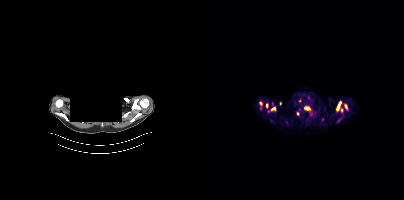
Two-panel axial: CT | PSMA PET, 18F tracer. Slice 312 of 401. An anonymization step blacked out a rectangle over the head in this scan. Coordinates are pixels of the whole 404×200 image, on the PET (right) panel. (showing 8 of 9 foci) PSMA-avid tumor lesion bounding boxes (x1, y1, x2, y2): x1=336 y1=101 x2=342 y2=112; x1=304 y1=107 x2=310 y2=110; x1=344 y1=104 x2=347 y2=108; x1=266 y1=103 x2=268 y2=107; x1=271 y1=107 x2=275 y2=110. Small PSMA-avid foci (2 to 4 PET voxels across) near (center x, center y): (261, 103); (280, 103); (297, 113).